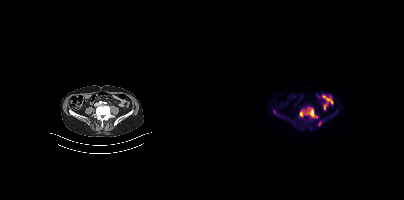
Left: CT. Right: PSMA PET, same axial level, [18F]PSMA-1007 tracer. Slice position z = -1411 mm. PET matrix 200×200, 4.1 mm in-plane voxel size. Coordinates are pixels of the whole 404×200 image, on the PET (right) panel. (showing 3 of 4 foci) PSMA-avid tumor lesion bounding box (x0, y0)-(x1, y1): (300, 108)-(318, 118). Small PSMA-avid foci (2 to 4 PET voxels across) near (center x, center y): (274, 111) | (319, 123).